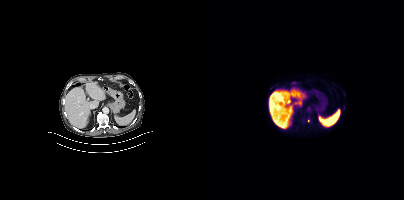
Only PSMA-avid lesion pieces thinner than 2 PET voxels on this slice (not listed).